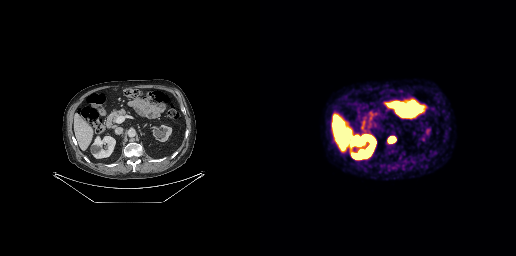
Coordinates are pixels of the whole 516×256 image, on the PET (right) panel. PSMA-avid tumor lesion bounding box (x0, y0)-(x1, y1): (387, 136)-(396, 143).